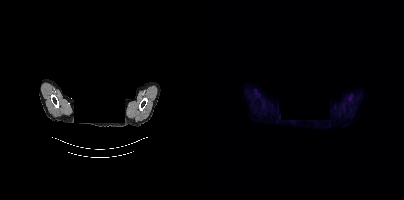
No PSMA-avid tumor lesions on this slice. Paired axial CT (left) and PSMA PET (right), 18F tracer. Acquired on Siemens Biograph mCT Flow 20. Slice 370 of 409. PET matrix 200×200, 4.1 mm in-plane voxel size. Head region blanked for anonymization (face removed).